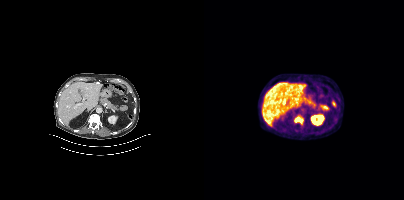
Coordinates are pixels of the whole 404×200 image, on the PET (right) panel. PSMA-avid tumor lesion bounding box (x1, y1, x2, y2): x1=295 y1=117 x2=302 y2=122.